Paired axial CT (left) and PSMA PET (right), 18F tracer. Slice position z = -476 mm. PET matrix 200×200, 4.1 mm in-plane voxel size.
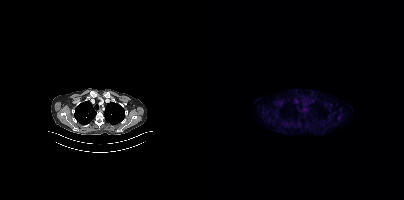
Coordinates are pixels of the whole 404×200 image, on the PET (right) panel. Small PSMA-avid focus (2 to 4 PET voxels across) near (center x, center y): (339, 117).